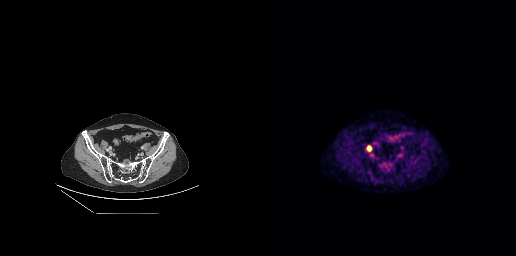
Coordinates are pixels of the whole 516×256 image, on the PET (right) panel. PSMA-avid tumor lesion bounding box (x0,y0,x1,y1): [367,145,371,151].